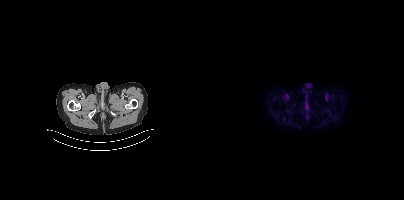
{"modality":"PSMA PET/CT","view":"axial","tracer":"[18F]PSMA-1007","image_size":[404,200],"boxes_on":"pet_panel","coord_format":"x0,y0,x1,y1","psma_avid_lesions":false}